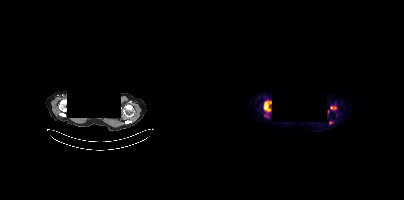
- a rectangle over the head was blacked out to remove identifiable facial features
- Left: CT. Right: PSMA PET, same axial level, 18F-PSMA tracer
- acquired on Siemens Biograph mCT Flow 20
- slice 315 of 373
- PET matrix 200×200, 4.1 mm in-plane voxel size
Findings: Coordinates are pixels of the whole 404×200 image, on the PET (right) panel. (showing 3 of 4 foci) PSMA-avid tumor lesion bounding boxes (x1, y1, x2, y2): x1=263 y1=100 x2=271 y2=111 | x1=330 y1=106 x2=336 y2=109. Small PSMA-avid focus (2 to 4 PET voxels across) near (center x, center y): (330, 122).